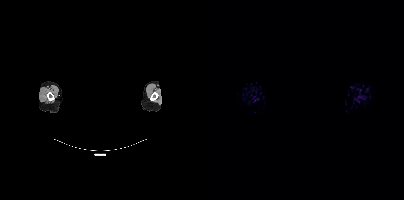
redaction: privacy mask over head | modality: PSMA PET/CT | tracer: [18F]PSMA-1007 | view: axial
Coordinates are pixels of the whole 404×200 image, on the PET (right) panel. Small PSMA-avid focus (2 to 4 PET voxels across) near (center x, center y): (357, 100).